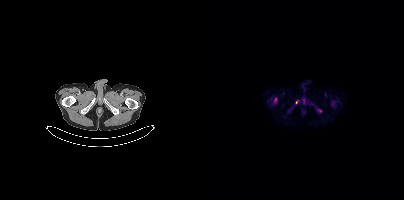
Coordinates are pixels of the whole 404×200 image, on the PET (right) panel. Small PSMA-avid foci (2 to 4 PET voxels across) near (center x, center y): (275, 99) | (296, 102) | (320, 110).